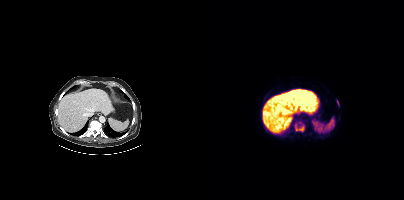
Findings: Coordinates are pixels of the whole 404×200 image, on the PET (right) panel. PSMA-avid tumor lesion bounding box (x1, y1, x2, y2): x1=294 y1=121 x2=305 y2=132. Small PSMA-avid focus (2 to 4 PET voxels across) near (center x, center y): (337, 101).
Technique: Paired axial CT (left) and PSMA PET (right), [18F]PSMA-1007 tracer. acquired on Siemens Biograph mCT Flow 20. slice 338 of 508.